Paired axial CT (left) and PSMA PET (right), [18F]PSMA-1007 tracer. Acquired on Siemens Biograph mCT Flow 20. Slice position z = -1004 mm.
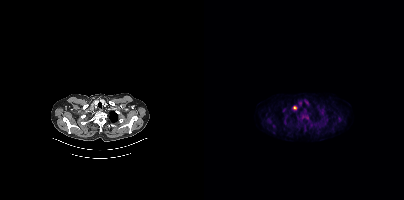
Coordinates are pixels of the whole 404×200 image, on the PET (right) panel. PSMA-avid tumor lesion bounding boxes (partial; 1 more focus not listed):
| # | x0 | y0 | x1 | y1 |
|---|---|---|---|---|
| 1 | 301 | 111 | 307 | 119 |
Small PSMA-avid foci (2 to 4 PET voxels across) near (center x, center y): (294, 107); (283, 110).